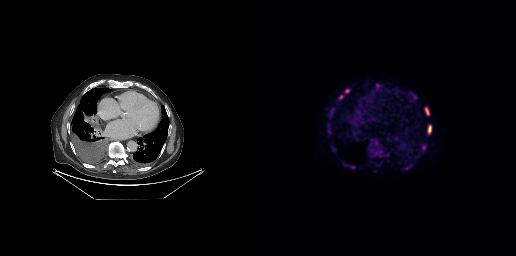
Coordinates are pixels of the whole 516×256 image, on the PET (right) panel. (showing 8 of 9 foci) PSMA-avid tumor lesion bounding boxes (x0,y0,x1,y1): [427,125,431,134], [425,107,429,115], [328,110,333,117], [376,83,380,88], [345,89,349,92], [423,145,425,149]. Small PSMA-avid foci (2 to 4 PET voxels across) near (center x, center y): (340, 96), (415, 97).